Paired axial CT (left) and PSMA PET (right), [18F]PSMA-1007 tracer. Acquired on Siemens Biograph mCT Flow 20.
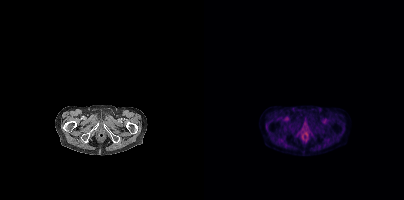
No tumor lesions annotated on this slice.